Paired axial CT (left) and PSMA PET (right), [18F]PSMA-1007 tracer. Acquired on Siemens Biograph mCT Flow 20.
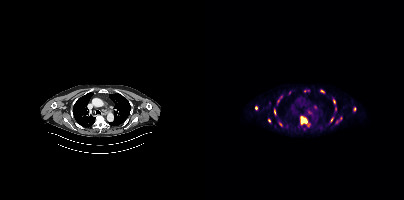
Coordinates are pixels of the whole 404×200 image, on the PET (right) panel. PSMA-avid tumor lesion bounding boxes (partial; 2 more foci not listed):
| # | x0 | y0 | x1 | y1 |
|---|---|---|---|---|
| 1 | 300 | 116 | 309 | 126 |
| 2 | 277 | 96 | 282 | 103 |
| 3 | 320 | 90 | 324 | 92 |
| 4 | 333 | 99 | 335 | 103 |
| 5 | 330 | 117 | 333 | 121 |
| 6 | 274 | 110 | 275 | 114 |
Small PSMA-avid foci (2 to 4 PET voxels across) near (center x, center y): (315, 106); (256, 107); (310, 111); (269, 120); (335, 109); (354, 109); (340, 118); (280, 124); (336, 121).